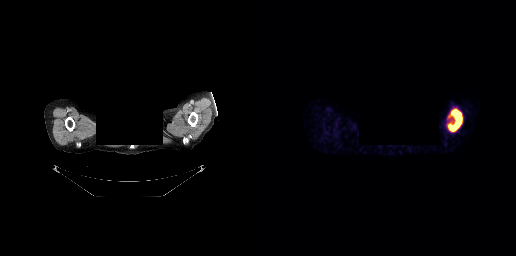
{"modality":"PSMA PET/CT","view":"axial","tracer":"68Ga","image_size":[516,256],"boxes_on":"pet_panel","coord_format":"x0,y0,x1,y1","de-identification":"head region blanked (face removed)","lesion_bboxes":[[448,109,462,131]]}